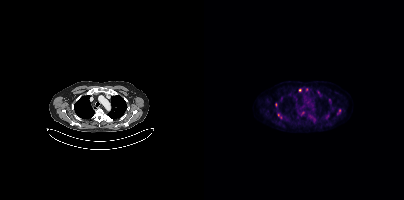
Findings: Coordinates are pixels of the whole 404×200 image, on the PET (right) panel. (showing 4 of 8 foci) Small PSMA-avid foci (2 to 4 PET voxels across) near (center x, center y): (299, 90) / (329, 99) / (339, 110) / (302, 112).
- Left: CT. Right: PSMA PET, same axial level, [18F]PSMA-1007 tracer
- acquired on Siemens Biograph mCT Flow 20